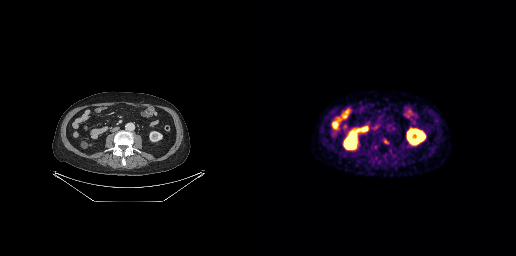
- Paired axial CT (left) and PSMA PET (right), 18F-PSMA tracer
- acquired on GE Discovery 690
Findings: Coordinates are pixels of the whole 516×256 image, on the PET (right) panel. Small PSMA-avid focus (2 to 4 PET voxels across) near (center x, center y): (386, 141).